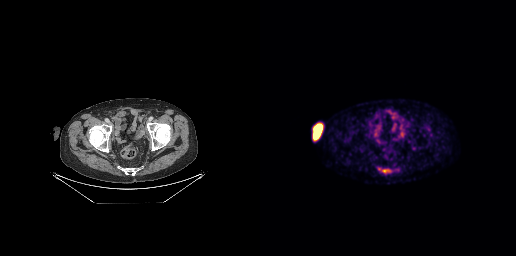
Coordinates are pixels of the whole 516×256 image, on the PET (right) panel. (showing 1 of 2 foci) PSMA-avid tumor lesion bounding box (x1, y1, x2, y2): x1=382 y1=169 x2=389 y2=172. Two-panel axial: CT | PSMA PET, 18F-PSMA tracer. Acquired on GE Discovery 690. Slice 64 of 263. PET matrix 256×256, 2.7 mm in-plane voxel size.